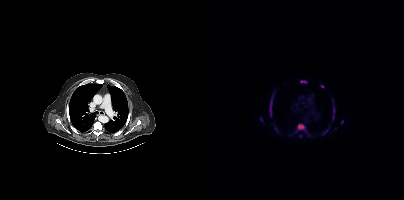
Coordinates are pixels of the whole 404×200 image, on the PET (right) panel. PSMA-avid tumor lesion bounding boxes (x0, y0)-(x1, y1): (295, 123)-(306, 132) / (269, 95)-(273, 117) / (332, 99)-(335, 119) / (300, 80)-(306, 83) / (320, 85)-(324, 88) / (323, 130)-(327, 134) / (274, 127)-(277, 131) / (260, 117)-(262, 121). Small PSMA-avid foci (2 to 4 PET voxels across) near (center x, center y): (342, 121) / (300, 136).
modality: PSMA PET/CT | tracer: [18F]PSMA-1007 | view: axial